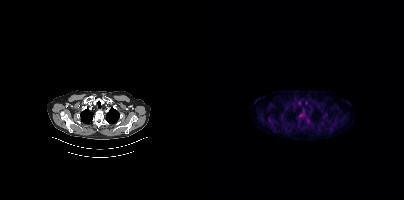
{"modality":"PSMA PET/CT","view":"axial","tracer":"18F-PSMA","image_size":[404,200],"boxes_on":"pet_panel","coord_format":"x0,y0,x1,y1","lesion_bboxes":[[268,117,271,122]],"small_foci_centers":[[301,115]]}